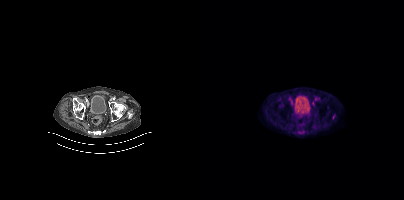
Coordinates are pixels of the whole 404×200 image, on the PET (right) panel. PSMA-avid tumor lesion bounding box (x0,y0,x1,y1): [332,113,336,120]. Small PSMA-avid foci (2 to 4 PET voxels across) near (center x, center y): (315, 99), (312, 103).